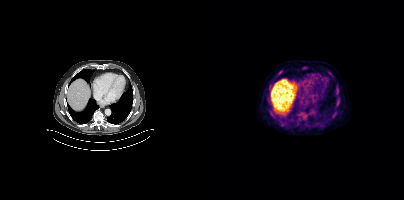
- Two-panel axial: CT | PSMA PET, 18F tracer
- slice position z = 1548 mm
- PET matrix 200×200, 4.1 mm in-plane voxel size
Findings: Coordinates are pixels of the whole 404×200 image, on the PET (right) panel. (showing 5 of 6 foci) PSMA-avid tumor lesion bounding box (x1, y1, x2, y2): x1=277 y1=71 x2=281 y2=75. Small PSMA-avid foci (2 to 4 PET voxels across) near (center x, center y): (329, 72) | (333, 116) | (337, 90) | (304, 66).